- Paired axial CT (left) and PSMA PET (right), 18F-PSMA tracer
- acquired on GE Discovery 690
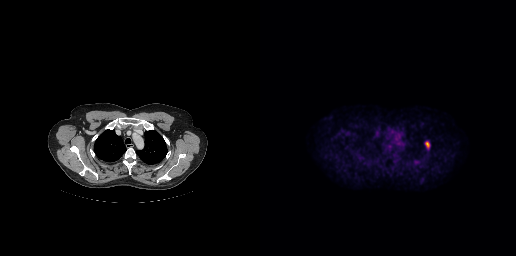
Findings: Coordinates are pixels of the whole 516×256 image, on the PET (right) panel. PSMA-avid tumor lesion bounding box (x1, y1, x2, y2): x1=425 y1=142 x2=429 y2=147.